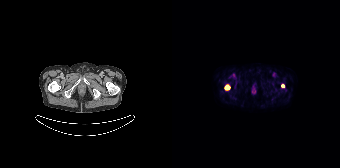
{"image_size":[340,168],"boxes_on":"pet_panel","coord_format":"x0,y0,x1,y1","lesion_bboxes":[[224,84,230,90]],"small_foci_centers":[[282,85]],"modality":"PSMA PET/CT","view":"axial","tracer":"18F"}